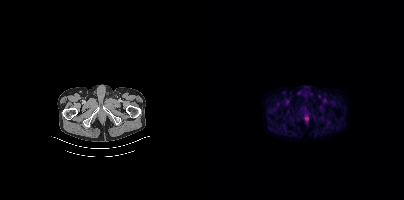
{"modality":"PSMA PET/CT","view":"axial","tracer":"18F","image_size":[404,200],"boxes_on":"pet_panel","coord_format":"x0,y0,x1,y1","partial":true,"lesion_bboxes":[]}